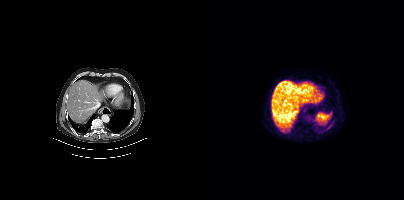
Findings: No tumor lesions annotated on this slice.
Technique: Left: CT. Right: PSMA PET, same axial level, 18F-PSMA tracer. slice position z = -1137 mm. PET matrix 200×200, 4.1 mm in-plane voxel size.